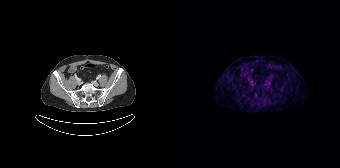
modality: PSMA PET/CT | tracer: 68Ga | view: axial
Only PSMA-avid lesion pieces thinner than 2 PET voxels on this slice (not listed).